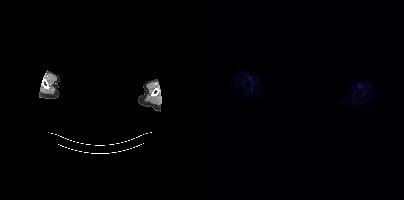
Technique: Left: CT. Right: PSMA PET, same axial level, 18F tracer. acquired on Siemens Biograph mCT Flow 20. PET matrix 200×200, 4.1 mm in-plane voxel size.
Note: The face region was removed for patient privacy by blanking a rectangle over the head.
Findings: No PSMA-avid tumor lesions on this slice.